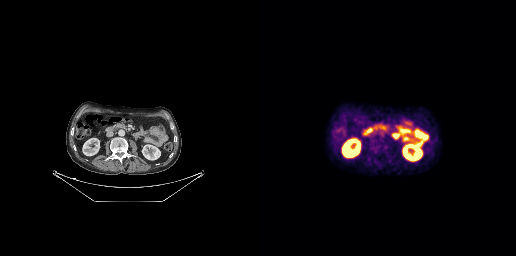
- Paired axial CT (left) and PSMA PET (right), 18F tracer
- acquired on GE Discovery 690
- slice 129 of 263
- PET matrix 256×256, 2.7 mm in-plane voxel size
Findings: No tumor lesions annotated on this slice.